Two-panel axial: CT | PSMA PET, 18F-PSMA tracer. Slice position z = -644 mm.
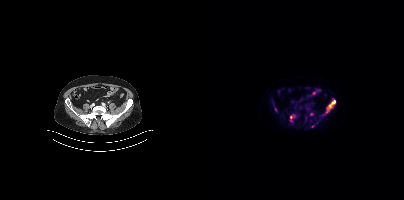
Coordinates are pixels of the whole 404×200 image, on the PET (right) panel. PSMA-avid tumor lesion bounding box (x0, y0)-(x1, y1): (326, 100)-(335, 112). Small PSMA-avid foci (2 to 4 PET voxels across) near (center x, center y): (311, 114) / (291, 117) / (312, 126) / (275, 109).